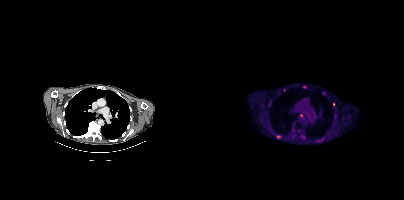
Technique: Paired axial CT (left) and PSMA PET (right), [18F]PSMA-1007 tracer. PET matrix 200×200, 4.1 mm in-plane voxel size.
Findings: Coordinates are pixels of the whole 404×200 image, on the PET (right) panel. (showing 6 of 7 foci) Small PSMA-avid foci (2 to 4 PET voxels across) near (center x, center y): (321, 139), (304, 87), (278, 136), (304, 137), (333, 104), (284, 90).